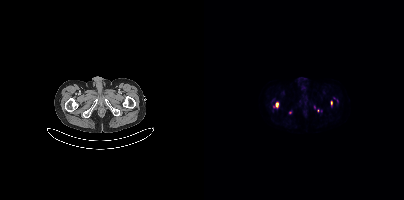
{"modality":"PSMA PET/CT","view":"axial","tracer":"18F-PSMA","image_size":[404,200],"boxes_on":"pet_panel","coord_format":"x0,y0,x1,y1","lesion_bboxes":[[331,101,332,105]],"small_foci_centers":[[276,104],[314,107],[318,110],[290,112]]}